Technique: Left: CT. Right: PSMA PET, same axial level, [18F]PSMA-1007 tracer. slice position z = -958 mm.
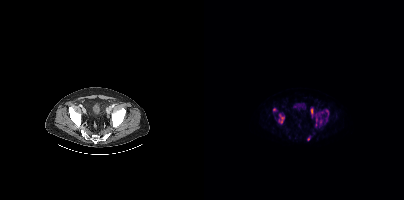
Findings: Coordinates are pixels of the whole 404×200 image, on the PET (right) panel. (showing 7 of 8 foci) PSMA-avid tumor lesion bounding boxes (x1, y1, x2, y2): x1=279 y1=114 x2=284 y2=123 | x1=316 y1=114 x2=317 y2=126 | x1=326 y1=110 x2=328 y2=115. Small PSMA-avid foci (2 to 4 PET voxels across) near (center x, center y): (320, 121) | (308, 138) | (274, 109) | (322, 112).